Left: CT. Right: PSMA PET, same axial level, [68Ga]Ga-PSMA-11 tracer.
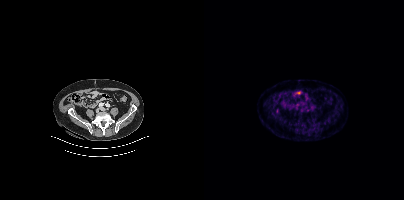
Coordinates are pixels of the whole 404×200 image, on the PET (right) panel. Small PSMA-avid focus (2 to 4 PET voxels across) near (center x, center y): (277, 110).